- Paired axial CT (left) and PSMA PET (right), 18F-PSMA tracer
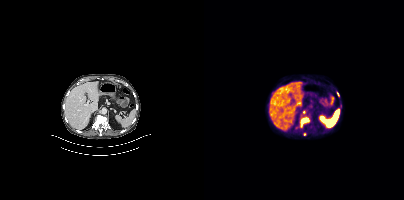
Findings: Coordinates are pixels of the whole 404×200 image, on the PET (right) panel. PSMA-avid tumor lesion bounding boxes (x1, y1, x2, y2): x1=300 y1=116 x2=310 y2=127; x1=337 y1=92 x2=339 y2=96. Small PSMA-avid foci (2 to 4 PET voxels across) near (center x, center y): (304, 112); (304, 134).